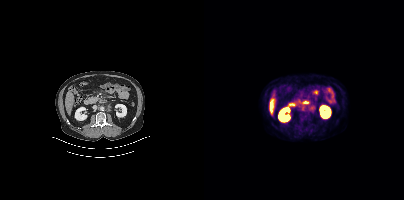
Two-panel axial: CT | PSMA PET, [18F]PSMA-1007 tracer. Acquired on Siemens Biograph mCT Flow 20. Slice position z = -558 mm. Coordinates are pixels of the whole 404×200 image, on the PET (right) panel. Small PSMA-avid focus (2 to 4 PET voxels across) near (center x, center y): (311, 108).